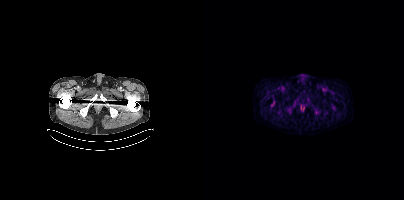
{"modality":"PSMA PET/CT","view":"axial","tracer":"18F-PSMA","image_size":[404,200],"boxes_on":"pet_panel","coord_format":"x0,y0,x1,y1","psma_avid_lesions":false}